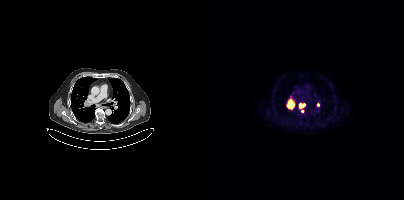
Findings: Coordinates are pixels of the whole 404×200 image, on the PET (right) panel. PSMA-avid tumor lesion bounding box (x0, y0)-(x1, y1): (299, 104)-(303, 107). Small PSMA-avid focus (2 to 4 PET voxels across) near (center x, center y): (302, 110).
Technique: Left: CT. Right: PSMA PET, same axial level, 18F tracer. acquired on Siemens Biograph mCT Flow 20. slice position z = -471 mm.